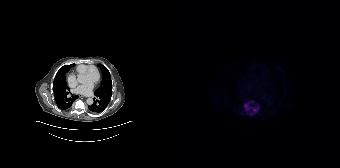
Left: CT. Right: PSMA PET, same axial level, [18F]PSMA-1007 tracer. Acquired on Siemens Biograph 64-4R TruePoint. PET matrix 168×168, 4.1 mm in-plane voxel size. Coordinates are pixels of the whole 340×168 image, on the PET (right) panel. PSMA-avid tumor lesion bounding box (x1, y1, x2, y2): x1=244 y1=103 x2=258 y2=111. Small PSMA-avid foci (2 to 4 PET voxels across) near (center x, center y): (251, 113); (251, 101).